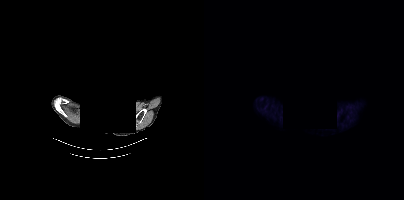
Two-panel axial: CT | PSMA PET, 18F tracer. Acquired on Siemens Biograph mCT Flow 20. PET matrix 200×200, 4.1 mm in-plane voxel size. An anonymization step blacked out a rectangle over the head in this scan. This slice has no annotated PSMA-avid lesion.